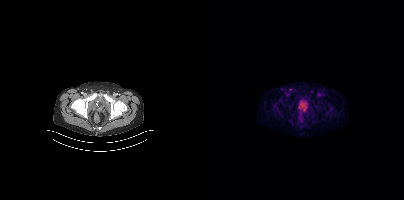
Findings: Coordinates are pixels of the whole 404×200 image, on the PET (right) panel. Small PSMA-avid focus (2 to 4 PET voxels across) near (center x, center y): (290, 89).
- Paired axial CT (left) and PSMA PET (right), [18F]PSMA-1007 tracer
- slice position z = -1492 mm